Technique: Two-panel axial: CT | PSMA PET, 18F tracer. acquired on Siemens Biograph mCT Flow 20. slice position z = 2 mm.
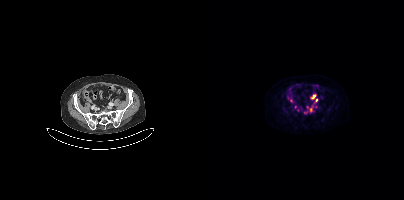
Findings: Coordinates are pixels of the whole 404×200 image, on the PET (right) panel. (showing 4 of 6 foci) PSMA-avid tumor lesion bounding box (x0,y0,x1,y1): [311,95,315,98]. Small PSMA-avid foci (2 to 4 PET voxels across) near (center x, center y): (316, 100), (310, 109), (295, 106).